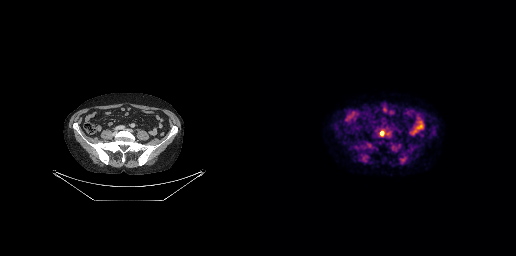
Paired axial CT (left) and PSMA PET (right), [18F]PSMA-1007 tracer. Acquired on GE Discovery 690. PET matrix 256×256, 2.7 mm in-plane voxel size. Coordinates are pixels of the whole 516×256 image, on the PET (right) panel. PSMA-avid tumor lesion bounding box (x0,y0,x1,y1): [380,131,383,135].